Two-panel axial: CT | PSMA PET, 18F-PSMA tracer. PET matrix 200×200, 4.1 mm in-plane voxel size.
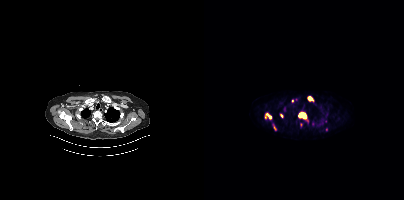
Coordinates are pixels of the whole 404×200 image, on the PET (right) panel. (showing 6 of 7 foci) PSMA-avid tumor lesion bounding boxes (x1, y1, x2, y2): x1=298 y1=112 x2=307 y2=120 / x1=265 y1=113 x2=271 y2=119 / x1=307 y1=96 x2=313 y2=101. Small PSMA-avid foci (2 to 4 PET voxels across) near (center x, center y): (281, 115) / (292, 101) / (274, 127).